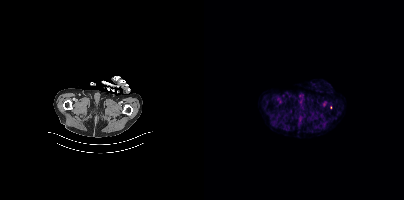
- Paired axial CT (left) and PSMA PET (right), [18F]PSMA-1007 tracer
- acquired on Siemens Biograph mCT Flow 20
- PET matrix 200×200, 4.1 mm in-plane voxel size
Findings: Only PSMA-avid lesion pieces thinner than 2 PET voxels on this slice (not listed).